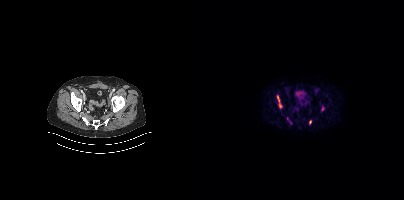
Coordinates are pixels of the whole 404×200 image, on the PET (right) panel. PSMA-avid tumor lesion bounding box (x0, y0)-(x1, y1): (277, 95)-(282, 108). Small PSMA-avid foci (2 to 4 PET voxels across) near (center x, center y): (310, 121) / (322, 108). Paired axial CT (left) and PSMA PET (right), [18F]PSMA-1007 tracer. Acquired on Siemens Biograph mCT Flow 20. Slice 96 of 429. PET matrix 200×200, 4.1 mm in-plane voxel size.